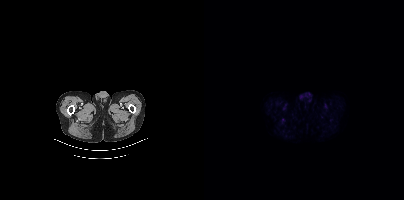
modality: PSMA PET/CT | tracer: [18F]PSMA-1007 | view: axial
No tumor lesions annotated on this slice.